Left: CT. Right: PSMA PET, same axial level, [18F]PSMA-1007 tracer.
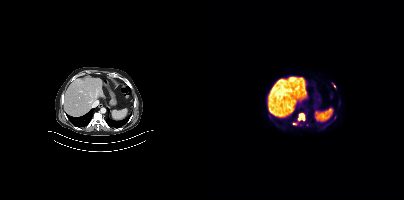
Coordinates are pixels of the whole 404×200 image, on the PET (right) panel. PSMA-avid tumor lesion bounding boxes:
| # | x0 | y0 | x1 | y1 |
|---|---|---|---|---|
| 1 | 298 | 113 | 305 | 120 |
Small PSMA-avid foci (2 to 4 PET voxels across) near (center x, center y): (294, 123); (334, 86).